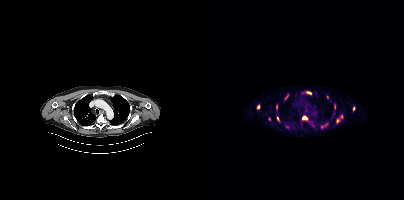
{"modality":"PSMA PET/CT","view":"axial","tracer":"[18F]PSMA-1007","image_size":[404,200],"boxes_on":"pet_panel","coord_format":"x0,y0,x1,y1","partial":true,"lesion_bboxes":[[320,123,327,128],[302,116,307,119],[336,118,340,123],[306,91,311,94],[276,104,277,109],[285,95,288,99],[353,106,354,110]],"small_foci_centers":[[258,106],[341,116],[278,118],[334,106],[327,97]]}